- Two-panel axial: CT | PSMA PET, 18F-PSMA tracer
- acquired on Siemens Biograph mCT Flow 20
- slice position z = -362 mm
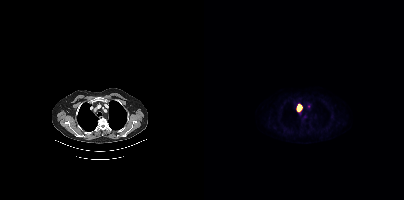
Findings: Only PSMA-avid lesion pieces thinner than 2 PET voxels on this slice (not listed).